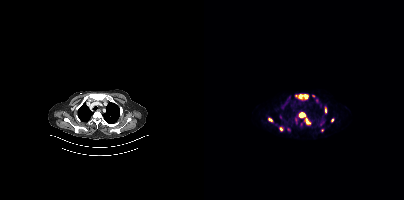
Coordinates are pixels of the whole 404×200 image, on the PET (right) panel. (showing 11 of 14 foci) PSMA-avid tumor lesion bounding boxes (x1, y1, x2, y2): x1=296 y1=94 x2=308 y2=99 | x1=304 y1=118 x2=310 y2=124 | x1=299 y1=113 x2=305 y2=117 | x1=268 y1=118 x2=272 y2=121 | x1=325 y1=106 x2=326 y2=112. Small PSMA-avid foci (2 to 4 PET voxels across) near (center x, center y): (281, 128) | (332, 120) | (280, 116) | (288, 129) | (322, 130) | (320, 124).